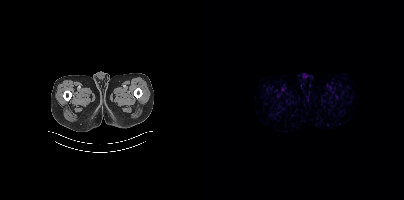
Technique: Paired axial CT (left) and PSMA PET (right), 18F-PSMA tracer. slice position z = -966 mm. PET matrix 200×200, 4.1 mm in-plane voxel size.
Findings: This slice has no annotated PSMA-avid lesion.